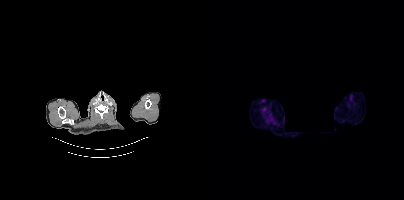
{"modality":"PSMA PET/CT","view":"axial","tracer":"18F","image_size":[404,200],"boxes_on":"pet_panel","coord_format":"x0,y0,x1,y1","lesion_bboxes":[[262,107,266,111]],"de-identification":"region redacted"}